Two-panel axial: CT | PSMA PET, [68Ga]Ga-PSMA-11 tracer. Acquired on Siemens Biograph 64-4R TruePoint. Slice 142 of 195.
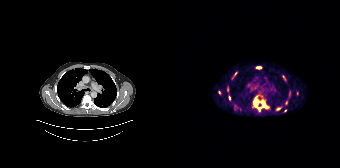
Coordinates are pixels of the whole 340×168 image, on the PET (right) panel. (showing 10 of 12 foci) PSMA-avid tumor lesion bounding boxes (x0,y0,x1,y1): [253,96,268,111] [256,66,261,68] [227,86,229,92] [282,75,285,80]. Small PSMA-avid foci (2 to 4 PET voxels across) near (center x, center y): (279, 108) (286, 102) (229, 98) (285, 110) (235, 73) (297, 93).